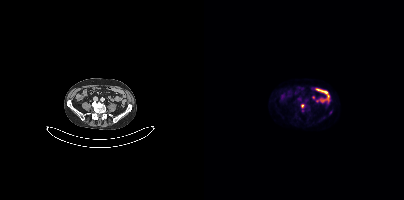
Coordinates are pixels of the whole 404×200 image, on the PET (right) panel. Small PSMA-avid focus (2 to 4 PET voxels across) near (center x, center y): (302, 105).